Two-panel axial: CT | PSMA PET, 18F-PSMA tracer. PET matrix 256×256, 2.7 mm in-plane voxel size.
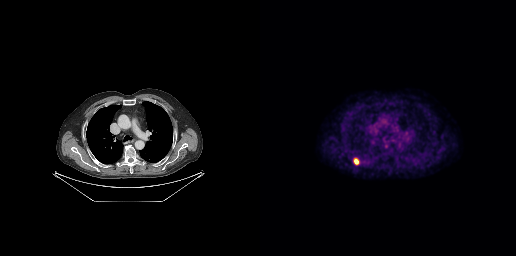
Coordinates are pixels of the whole 516×256 image, on the PET (right) panel. PSMA-avid tumor lesion bounding boxes:
| # | x0 | y0 | x1 | y1 |
|---|---|---|---|---|
| 1 | 355 | 159 | 358 | 163 |